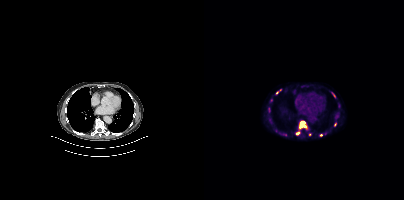
Findings: Coordinates are pixels of the whole 404×200 image, on the PET (right) panel. (showing 6 of 8 foci) PSMA-avid tumor lesion bounding boxes (x1, y1, x2, y2): x1=299 y1=121 x2=306 y2=128 | x1=332 y1=92 x2=334 y2=96. Small PSMA-avid foci (2 to 4 PET voxels across) near (center x, center y): (297, 133) | (335, 124) | (277, 92) | (321, 134).
- Paired axial CT (left) and PSMA PET (right), 18F tracer
- acquired on Siemens Biograph mCT Flow 20